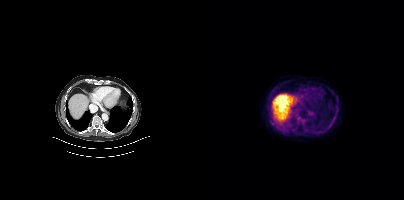
{"modality":"PSMA PET/CT","view":"axial","tracer":"18F-PSMA","image_size":[404,200],"boxes_on":"pet_panel","coord_format":"x0,y0,x1,y1","psma_avid_lesions":false}